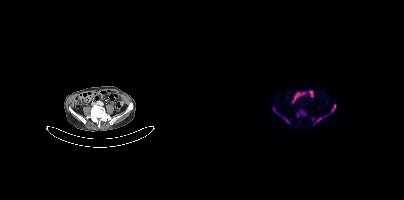
Coordinates are pixels of the whole 404×200 image, on the PET (right) panel. (showing 3 of 4 foci) PSMA-avid tumor lesion bounding boxes (x0,y0,x1,y1): [273,108,289,122], [331,104,336,112], [317,118,321,120].
modality: PSMA PET/CT | tracer: [18F]PSMA-1007 | view: axial